- Left: CT. Right: PSMA PET, same axial level, 18F-PSMA tracer
- slice position z = 270 mm
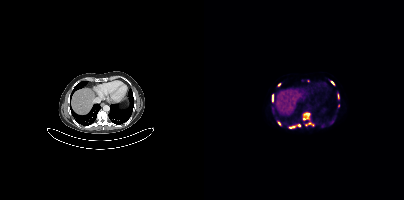
Findings: Coordinates are pixels of the whole 404×200 image, on the PET (right) panel. (showing 11 of 12 foci) PSMA-avid tumor lesion bounding boxes (x1, y1, x2, y2): x1=303 y1=112 x2=309 y2=120 / x1=272 y1=94 x2=273 y2=101 / x1=308 y1=122 x2=312 y2=124 / x1=289 y1=126 x2=293 y2=128 / x1=338 y1=93 x2=339 y2=98. Small PSMA-avid foci (2 to 4 PET voxels across) near (center x, center y): (332, 82) / (279, 123) / (279, 84) / (308, 80) / (338, 105) / (306, 125).